- Two-panel axial: CT | PSMA PET, [18F]PSMA-1007 tracer
- acquired on Siemens Biograph mCT Flow 20
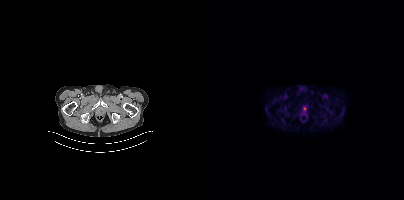
Findings: Coordinates are pixels of the whole 404×200 image, on the PET (right) panel. Small PSMA-avid focus (2 to 4 PET voxels across) near (center x, center y): (304, 108).